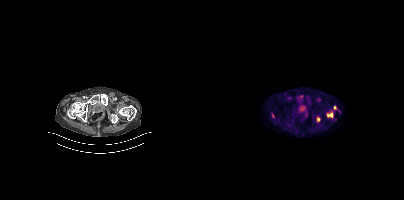
Coordinates are pixels of the whole 404×200 image, on the PET (right) panel. PSMA-avid tumor lesion bounding box (x0,y0,x1,y1): [272,113,274,117]. Small PSMA-avid focus (2 to 4 PET voxels across) near (center x, center y): (334, 107).
modality: PSMA PET/CT | tracer: 18F-PSMA | view: axial | PET matrix: 200×200